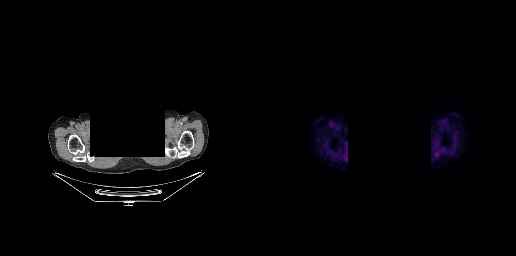
{"modality":"PSMA PET/CT","view":"axial","tracer":"18F","image_size":[516,256],"boxes_on":"pet_panel","coord_format":"x0,y0,x1,y1","deidentification":"head region blanked (face removed)","psma_avid_lesions":false}